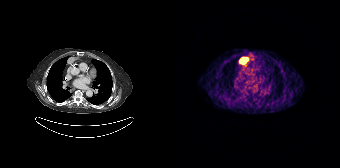
Findings: Coordinates are pixels of the whole 340×168 image, on the PET (right) panel. PSMA-avid tumor lesion bounding box (x0, y0)-(x1, y1): (240, 57)-(247, 63).
- Paired axial CT (left) and PSMA PET (right), 68Ga tracer
- slice 145 of 195
- PET matrix 168×168, 4.1 mm in-plane voxel size